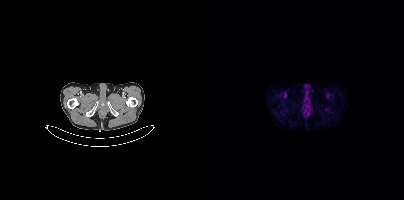
No tumor lesions annotated on this slice. Paired axial CT (left) and PSMA PET (right), 18F tracer. Acquired on Siemens Biograph mCT Flow 20. PET matrix 200×200, 4.1 mm in-plane voxel size.